Technique: Paired axial CT (left) and PSMA PET (right), [18F]PSMA-1007 tracer. acquired on Siemens Biograph mCT Flow 20. PET matrix 200×200, 4.1 mm in-plane voxel size.
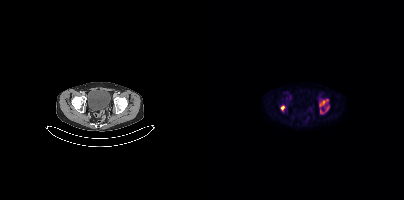
Findings: Coordinates are pixels of the whole 404×200 image, on the PET (right) panel. PSMA-avid tumor lesion bounding boxes (x0, y0)-(x1, y1): (319, 99)-(328, 107) / (320, 105)-(329, 113) / (280, 105)-(285, 111).